modality: PSMA PET/CT | tracer: [18F]PSMA-1007 | view: axial
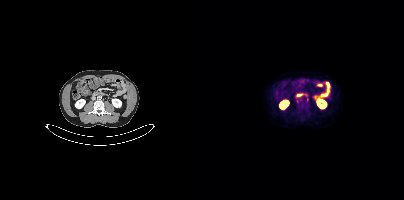
Coordinates are pixels of the whole 404×200 image, on the PET (right) panel. PSMA-avid tumor lesion bounding box (x0,y0,x1,y1): [306,96,308,101].